Paired axial CT (left) and PSMA PET (right), 18F tracer. PET matrix 200×200, 4.1 mm in-plane voxel size.
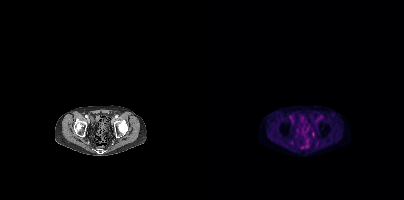
Negative for PSMA-avid disease on this slice.